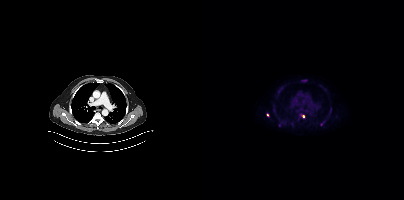
- Left: CT. Right: PSMA PET, same axial level, [18F]PSMA-1007 tracer
Findings: Coordinates are pixels of the whole 404×200 image, on the PET (right) panel. Small PSMA-avid foci (2 to 4 PET voxels across) near (center x, center y): (303, 116); (267, 114).